- Left: CT. Right: PSMA PET, same axial level, [18F]PSMA-1007 tracer
- acquired on Siemens Biograph mCT Flow 20
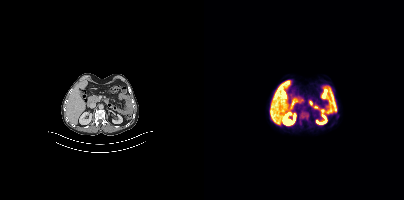
Findings: No PSMA-avid tumor lesions on this slice.